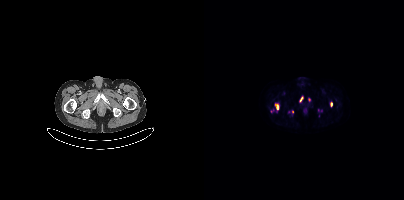
Coordinates are pixels of the whole 404×200 image, on the PET (right) panel. (showing 4 of 6 foci) PSMA-avid tumor lesion bounding box (x1, y1, x2, y2): x1=277 y1=105 x2=278 y2=109. Small PSMA-avid foci (2 to 4 PET voxels across) near (center x, center y): (309, 99) / (331, 103) / (301, 98).